Two-panel axial: CT | PSMA PET, 18F tracer. Slice position z = -864 mm.
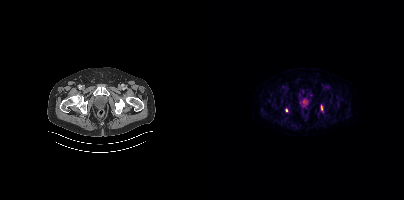
Coordinates are pixels of the whole 404×200 image, on the PET (right) panel. PSMA-avid tumor lesion bounding box (x0, y0)-(x1, y1): (321, 106)-(322, 110). Small PSMA-avid focus (2 to 4 PET voxels across) near (center x, center y): (286, 110).